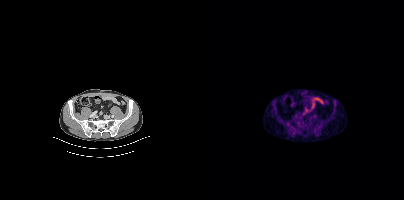
{"image_size":[404,200],"boxes_on":"pet_panel","coord_format":"x0,y0,x1,y1","psma_avid_lesions":false,"modality":"PSMA PET/CT","view":"axial","tracer":"18F-PSMA"}